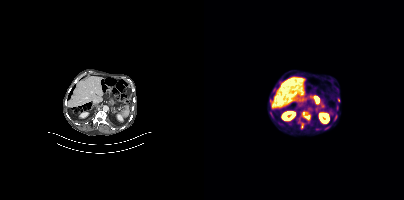
{"modality":"PSMA PET/CT","view":"axial","tracer":"[18F]PSMA-1007","image_size":[404,200],"boxes_on":"pet_panel","coord_format":"x0,y0,x1,y1","partial":true,"lesion_bboxes":[[303,113,310,120],[300,122,305,129]],"small_foci_centers":[[274,89],[327,127]]}